Left: CT. Right: PSMA PET, same axial level, 68Ga tracer. Slice position z = -929 mm. PET matrix 200×200, 4.1 mm in-plane voxel size.
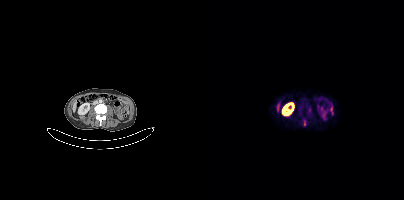
Coordinates are pixels of the whole 404×200 image, on the PET (right) panel. PSMA-avid tumor lesion bounding boxes:
| # | x0 | y0 | x1 | y1 |
|---|---|---|---|---|
| 1 | 303 | 120 | 305 | 125 |